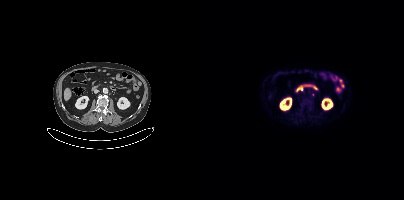
No tumor lesions annotated on this slice.